- Paired axial CT (left) and PSMA PET (right), 68Ga tracer
- slice 138 of 413
- PET matrix 200×200, 4.1 mm in-plane voxel size
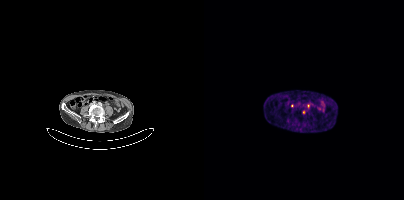
Findings: Only PSMA-avid lesion pieces thinner than 2 PET voxels on this slice (not listed).